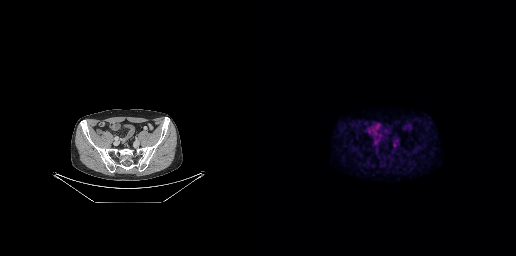
No PSMA-avid tumor lesions on this slice.